redaction: rectangular block over head set to black | modality: PSMA PET/CT | tracer: 68Ga | view: axial
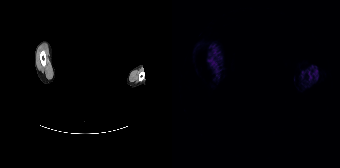
No PSMA-avid tumor lesions on this slice.